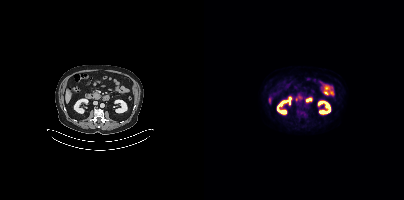
{"modality":"PSMA PET/CT","view":"axial","tracer":"18F-PSMA","image_size":[404,200],"boxes_on":"pet_panel","coord_format":"x0,y0,x1,y1","psma_avid_lesions":false}